modality: PSMA PET/CT | tracer: [18F]PSMA-1007 | view: axial | PET matrix: 200×200
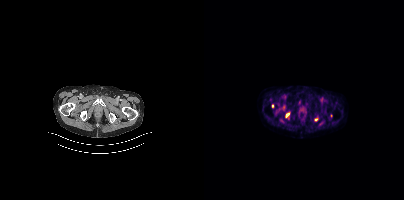
Coordinates are pixels of the whole 404×200 image, on the PET (right) panel. PSMA-avid tumor lesion bounding box (x0, y0)-(x1, y1): (286, 113)-(289, 117). Small PSMA-avid foci (2 to 4 PET voxels across) near (center x, center y): (272, 105) / (315, 119).